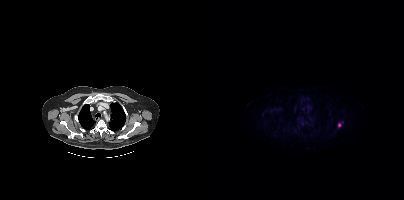
Technique: Left: CT. Right: PSMA PET, same axial level, [18F]PSMA-1007 tracer. slice position z = -936 mm. PET matrix 200×200, 4.1 mm in-plane voxel size.
Findings: Coordinates are pixels of the whole 404×200 image, on the PET (right) panel. Small PSMA-avid foci (2 to 4 PET voxels across) near (center x, center y): (339, 125) (302, 123).